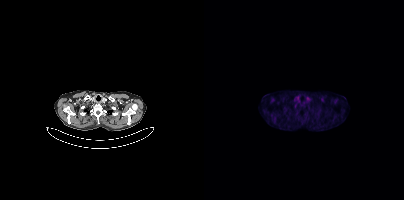
This slice has no annotated PSMA-avid lesion.